- Left: CT. Right: PSMA PET, same axial level, [68Ga]Ga-PSMA-11 tracer
- PET matrix 168×168, 4.1 mm in-plane voxel size
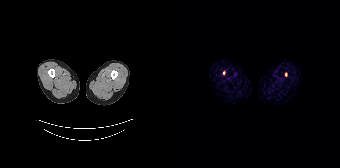
Findings: Coordinates are pixels of the whole 340×168 image, on the PET (right) panel. Small PSMA-avid foci (2 to 4 PET voxels across) near (center x, center y): (286, 74); (223, 72).